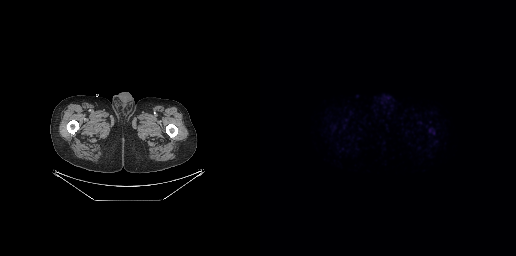
{"modality":"PSMA PET/CT","view":"axial","tracer":"[18F]PSMA-1007","image_size":[516,256],"boxes_on":"pet_panel","coord_format":"x0,y0,x1,y1","psma_avid_lesions":false}